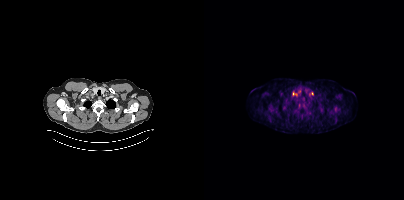
Coordinates are pixels of the whole 404×200 image, on the PET (right) panel. (showing 1 of 4 foci) Small PSMA-avid focus (2 to 4 PET voxels across) near (center x, center y): (312, 93).